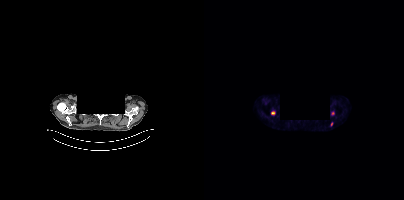
Coordinates are pixels of the whole 404×200 image, on the PET (right) panel. PSMA-avid tumor lesion bounding box (x1, y1, x2, y2): x1=271 y1=111 x2=275 y2=115. Small PSMA-avid foci (2 to 4 PET voxels across) near (center x, center y): (332, 113); (331, 123).
deidentification: face masked with black rectangle | modality: PSMA PET/CT | tracer: 18F | view: axial | PET matrix: 200×200